Paired axial CT (left) and PSMA PET (right), [18F]PSMA-1007 tracer. Acquired on Siemens Biograph 64-4R TruePoint.
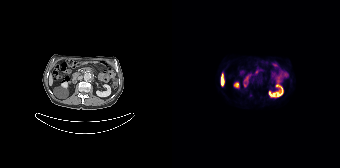
Only PSMA-avid lesion pieces thinner than 2 PET voxels on this slice (not listed).